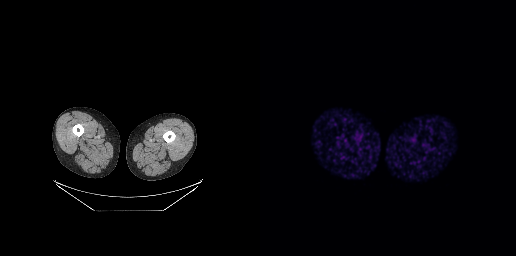
This slice has no annotated PSMA-avid lesion.